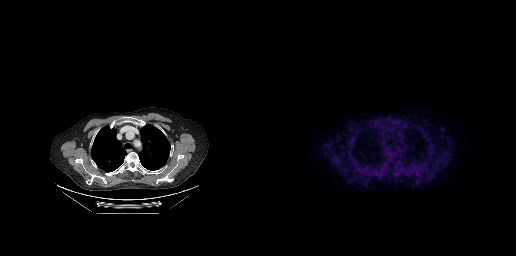
Two-panel axial: CT | PSMA PET, 18F-PSMA tracer. Acquired on GE Discovery 690. Slice position z = -169 mm. No tumor lesions annotated on this slice.